Paired axial CT (left) and PSMA PET (right), 18F-PSMA tracer.
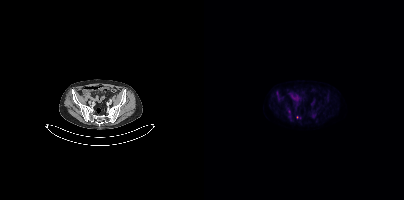
Only PSMA-avid lesion pieces thinner than 2 PET voxels on this slice (not listed).